Paired axial CT (left) and PSMA PET (right), 18F-PSMA tracer. Slice position z = -1055 mm.
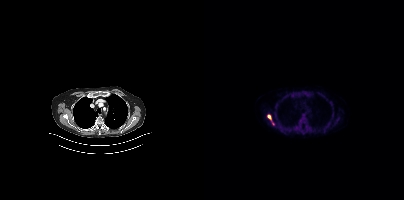
Coordinates are pixels of the whole 404×200 image, on the PET (right) panel. PSMA-avid tumor lesion bounding box (x0,y0,x1,y1): [268,115,274,125].